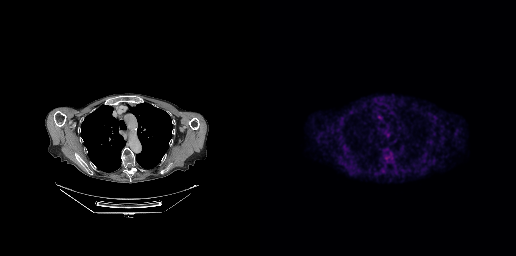
{"modality":"PSMA PET/CT","view":"axial","tracer":"[18F]PSMA-1007","image_size":[516,256],"boxes_on":"pet_panel","coord_format":"x0,y0,x1,y1","lesion_bboxes":[[377,115,381,119]]}